Left: CT. Right: PSMA PET, same axial level, 18F-PSMA tracer. The face region was removed for patient privacy by blanking a rectangle over the head.
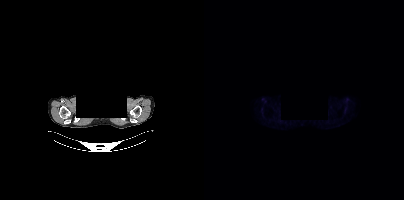
Negative for PSMA-avid disease on this slice.